redaction: head region blanked (face removed) | modality: PSMA PET/CT | tracer: [18F]PSMA-1007 | view: axial | PET matrix: 200×200
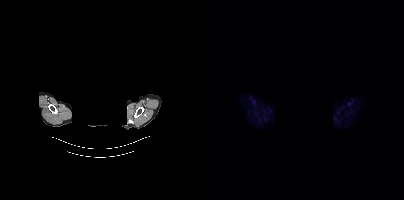
This slice has no annotated PSMA-avid lesion.